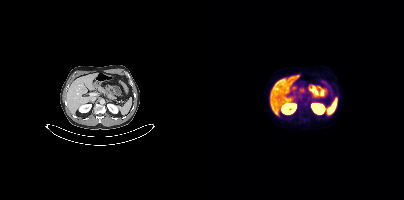
Technique: Two-panel axial: CT | PSMA PET, 18F tracer. slice position z = -1378 mm.
Findings: No tumor lesions annotated on this slice.